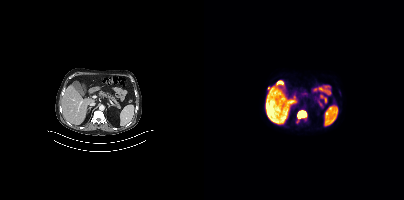
modality: PSMA PET/CT | tracer: 18F-PSMA | view: axial
Coordinates are pixels of the whole 404×200 image, on the PET (right) panel. PSMA-avid tumor lesion bounding box (x1, y1, x2, y2): x1=297 y1=110 x2=307 y2=122. Small PSMA-avid focus (2 to 4 PET voxels across) near (center x, center y): (269, 88).